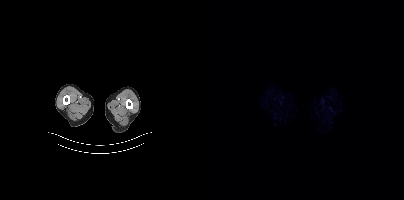
No PSMA-avid tumor lesions on this slice.